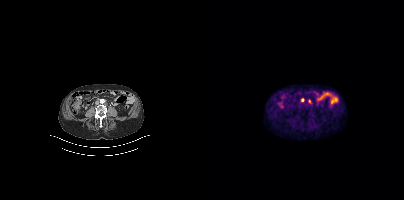
Coordinates are pixels of the whole 404×200 image, on the PET (right) panel. Small PSMA-avid focus (2 to 4 PET voxels across) near (center x, center y): (302, 100).
modality: PSMA PET/CT | tracer: [68Ga]Ga-PSMA-11 | view: axial